Two-panel axial: CT | PSMA PET, 18F tracer.
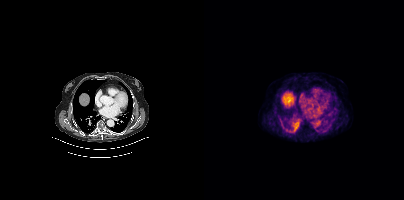
No tumor lesions annotated on this slice.